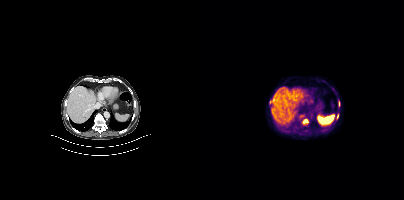
Left: CT. Right: PSMA PET, same axial level, 18F tracer. Acquired on Siemens Biograph mCT Flow 20.
Coordinates are pixels of the whole 404×200 image, on the PET (right) panel. PSMA-avid tumor lesion bounding boxes (partial; 2 more foci not listed):
| # | x0 | y0 | x1 | y1 |
|---|---|---|---|---|
| 1 | 302 | 119 | 308 | 124 |
| 2 | 337 | 114 | 338 | 118 |